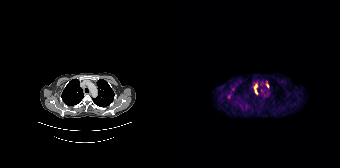
Coordinates are pixels of the whole 340×168 image, on the PET (right) panel. PSMA-avid tumor lesion bounding boxes:
| # | x0 | y0 | x1 | y1 |
|---|---|---|---|---|
| 1 | 254 | 84 | 257 | 94 |
Small PSMA-avid focus (2 to 4 PET voxels across) near (center x, center y): (267, 85).
Left: CT. Right: PSMA PET, same axial level, [68Ga]Ga-PSMA-11 tracer. Slice position z = -304 mm.